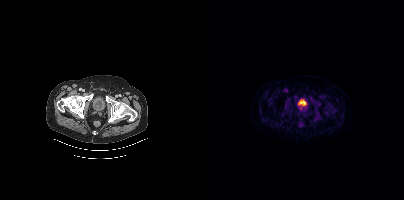
Technique: Left: CT. Right: PSMA PET, same axial level, 18F-PSMA tracer.
Findings: No tumor lesions annotated on this slice.